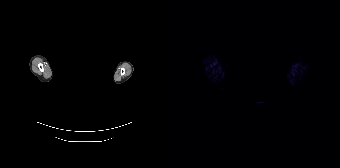
Findings: No PSMA-avid tumor lesions on this slice.
- Left: CT. Right: PSMA PET, same axial level, 68Ga tracer
- acquired on Siemens Biograph 64-4R TruePoint
- PET matrix 168×168, 4.1 mm in-plane voxel size
- de-identified by setting a box covering the face to black before release